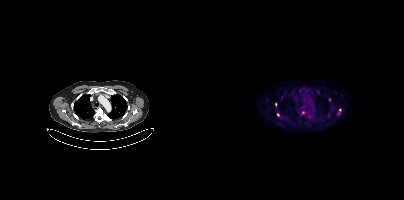
Two-panel axial: CT | PSMA PET, 18F tracer. Slice position z = -980 mm. PET matrix 200×200, 4.1 mm in-plane voxel size. Coordinates are pixels of the whole 404×200 image, on the PET (right) panel. (showing 5 of 6 foci) Small PSMA-avid foci (2 to 4 PET voxels across) near (center x, center y): (278, 114); (303, 112); (329, 99); (340, 110); (275, 104).